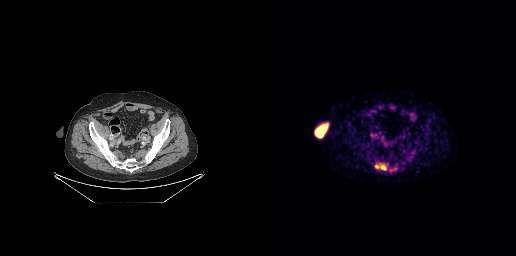
Findings: Coordinates are pixels of the whole 516×256 image, on the PET (right) panel. (showing 1 of 3 foci) PSMA-avid tumor lesion bounding box (x1, y1, x2, y2): x1=375 y1=163 x2=386 y2=170.
Technique: Left: CT. Right: PSMA PET, same axial level, 18F tracer.